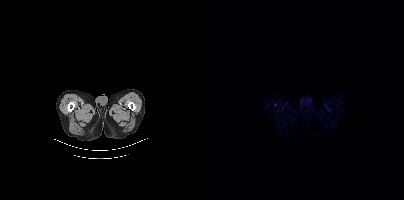
Only PSMA-avid lesion pieces thinner than 2 PET voxels on this slice (not listed). Two-panel axial: CT | PSMA PET, [18F]PSMA-1007 tracer. Slice position z = -930 mm. PET matrix 200×200, 4.1 mm in-plane voxel size.